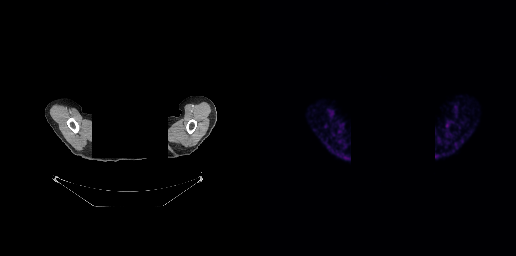
{"modality":"PSMA PET/CT","view":"axial","tracer":"68Ga-PSMA","image_size":[516,256],"boxes_on":"pet_panel","coord_format":"x0,y0,x1,y1","redaction":"facial region redacted","psma_avid_lesions":false}